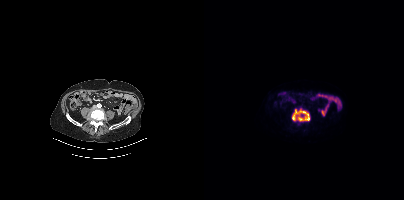
- Paired axial CT (left) and PSMA PET (right), 18F tracer
- acquired on Siemens Biograph mCT Flow 20
Findings: Coordinates are pixels of the whole 404×200 image, on the PET (right) panel. PSMA-avid tumor lesion bounding box (x0, y0)-(x1, y1): (291, 108)-(310, 122).